Paired axial CT (left) and PSMA PET (right), 68Ga tracer. Acquired on Siemens Biograph 64-4R TruePoint. Slice 71 of 165.
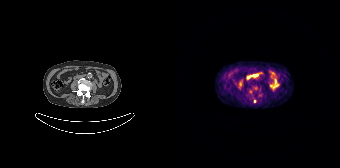
Coordinates are pixels of the whole 340×168 image, on the PET (right) panel. (showing 2 of 3 foci) Small PSMA-avid foci (2 to 4 PET voxels across) near (center x, center y): (260, 72) / (250, 91).